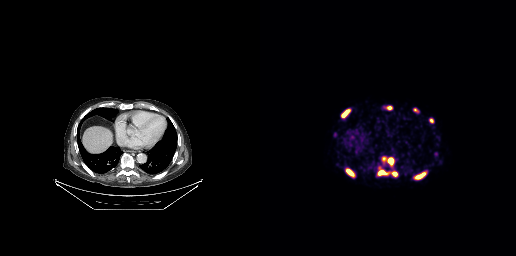
{"modality":"PSMA PET/CT","view":"axial","tracer":"68Ga-PSMA","image_size":[516,256],"boxes_on":"pet_panel","coord_format":"x0,y0,x1,y1","lesion_bboxes":[[415,172,425,179],[382,157,393,163],[346,169,354,176],[341,110,346,117],[379,170,386,174],[413,108,419,112],[429,118,433,122]],"small_foci_centers":[[394,173],[389,107]]}